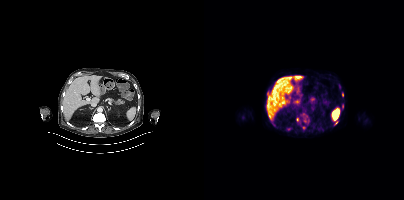
Coordinates are pixels of the whole 404×200 image, on the PET (right) panel. Small PSMA-avid foci (2 to 4 PET voxels across) near (center x, center y): (342, 94) | (342, 105) | (304, 128) | (335, 124) | (288, 129) | (297, 119) | (267, 91).